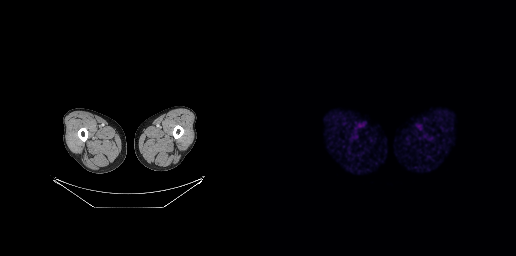
- Left: CT. Right: PSMA PET, same axial level, 68Ga tracer
- acquired on GE Discovery 690
- slice position z = -955 mm
- PET matrix 256×256, 2.7 mm in-plane voxel size
Findings: No PSMA-avid tumor lesions on this slice.